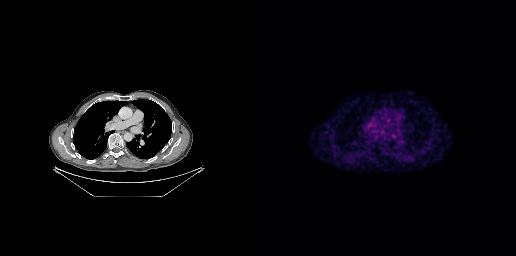
Coordinates are pixels of the whole 516×256 image, on the PET (right) panel. PSMA-avid tumor lesion bounding boxes (x0, y0)-(x1, y1): (365, 124)-(371, 130) | (391, 134)-(396, 139).
modality: PSMA PET/CT | tracer: 18F-PSMA | view: axial